- Left: CT. Right: PSMA PET, same axial level, [18F]PSMA-1007 tracer
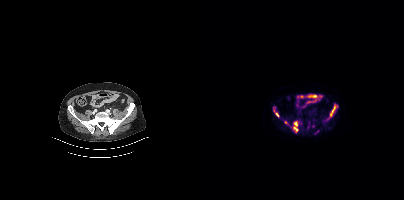
Findings: Coordinates are pixels of the whole 404×200 image, on the PET (right) panel. (showing 3 of 4 foci) PSMA-avid tumor lesion bounding boxes (x0, y0)-(x1, y1): (293, 122)-(297, 131); (330, 106)-(335, 115). Small PSMA-avid focus (2 to 4 PET voxels across) near (center x, center y): (277, 114).